- Paired axial CT (left) and PSMA PET (right), [18F]PSMA-1007 tracer
- acquired on Siemens Biograph mCT Flow 20
- slice position z = -1523 mm
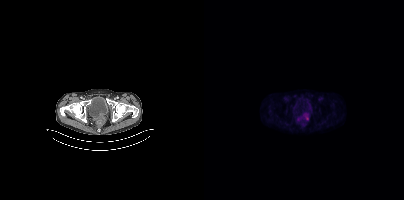
Findings: Coordinates are pixels of the whole 404×200 image, on the PET (right) panel. (showing 2 of 3 foci) PSMA-avid tumor lesion bounding box (x1, y1, x2, y2): x1=302 y1=112 x2=308 y2=120. Small PSMA-avid focus (2 to 4 PET voxels across) near (center x, center y): (298, 119).